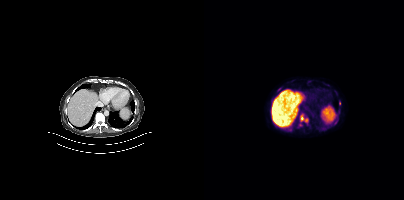
{"modality":"PSMA PET/CT","view":"axial","tracer":"18F-PSMA","image_size":[404,200],"boxes_on":"pet_panel","coord_format":"x0,y0,x1,y1","lesion_bboxes":[[299,115,308,126],[334,120,337,124]],"small_foci_centers":[[278,90],[339,103],[276,126]]}